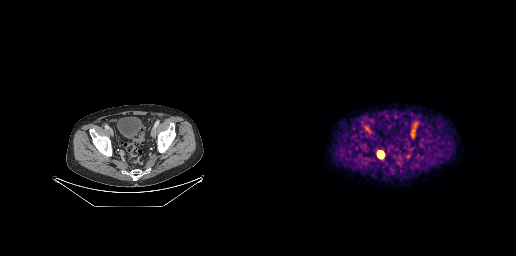
Coordinates are pixels of the whole 516×256 image, on the PET (right) panel. PSMA-avid tumor lesion bounding box (x0, y0)-(x1, y1): (377, 151)-(384, 158). Paired axial CT (left) and PSMA PET (right), [18F]PSMA-1007 tracer. Acquired on GE Discovery 690. Slice position z = -621 mm. PET matrix 256×256, 2.7 mm in-plane voxel size.